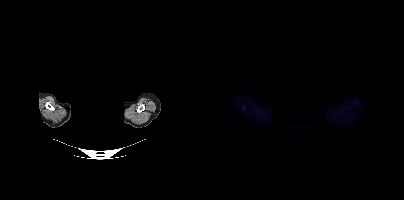
Findings: Coordinates are pixels of the whole 404×200 image, on the PET (right) panel. Small PSMA-avid focus (2 to 4 PET voxels across) near (center x, center y): (244, 107).
Technique: Two-panel axial: CT | PSMA PET, 18F tracer. acquired on Siemens Biograph mCT Flow 20.
Note: De-identified by setting a box covering the face to black before release.